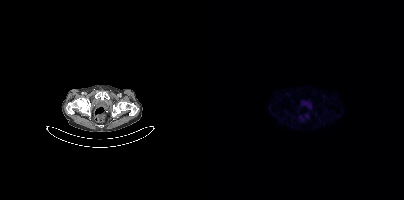
Technique: Paired axial CT (left) and PSMA PET (right), 18F tracer. slice position z = -992 mm.
Findings: No PSMA-avid tumor lesions on this slice.